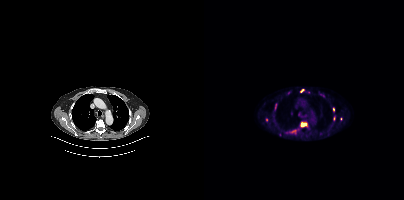
Left: CT. Right: PSMA PET, same axial level, [18F]PSMA-1007 tracer. Acquired on Siemens Biograph mCT Flow 20. Slice 305 of 413. PET matrix 200×200, 4.1 mm in-plane voxel size.
Coordinates are pixels of the whole 404×200 image, on the PET (right) panel. PSMA-avid tumor lesion bounding boxes (partial; 3 more foci not listed):
| # | x0 | y0 | x1 | y1 |
|---|---|---|---|---|
| 1 | 301 | 123 | 306 | 126 |
| 2 | 300 | 89 | 304 | 92 |
Small PSMA-avid foci (2 to 4 PET voxels across) near (center x, center y): (333, 109); (266, 119).